The head region is masked for de-identification.
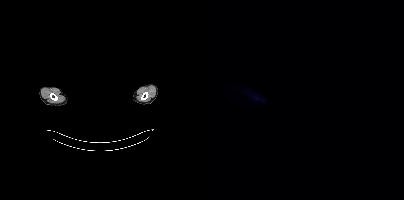
No PSMA-avid tumor lesions on this slice.